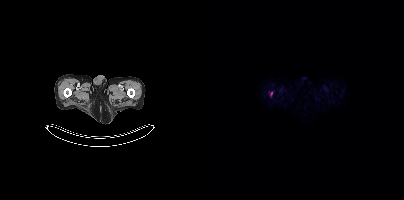
Two-panel axial: CT | PSMA PET, 18F-PSMA tracer. Acquired on Siemens Biograph mCT Flow 20. Coordinates are pixels of the whole 404×200 image, on the PET (right) panel. Small PSMA-avid focus (2 to 4 PET voxels across) near (center x, center y): (271, 93).